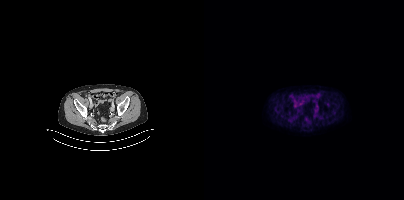
Left: CT. Right: PSMA PET, same axial level, 18F-PSMA tracer. Negative for PSMA-avid disease on this slice.